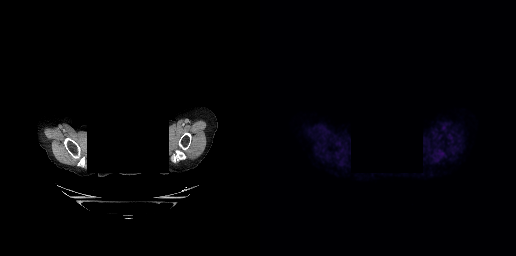
No tumor lesions annotated on this slice. Privacy masking over the head, with the pixels inside a rectangle set to black. Paired axial CT (left) and PSMA PET (right), [18F]PSMA-1007 tracer. Slice position z = -81 mm. PET matrix 256×256, 2.7 mm in-plane voxel size.